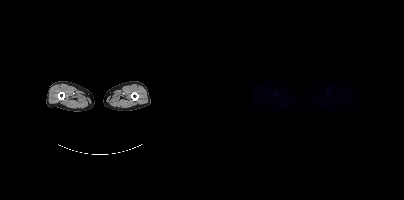
No PSMA-avid tumor lesions on this slice.